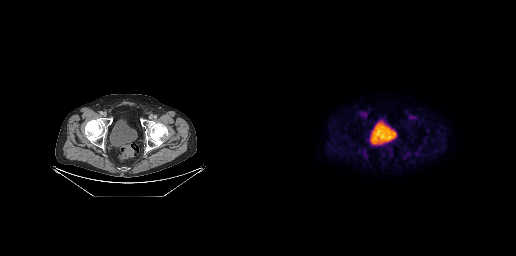
Findings: Negative for PSMA-avid disease on this slice.
Technique: Left: CT. Right: PSMA PET, same axial level, [18F]PSMA-1007 tracer. acquired on GE Discovery 690.